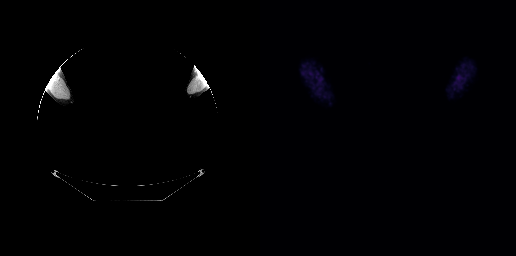
No PSMA-avid tumor lesions on this slice.
modality: PSMA PET/CT | tracer: 18F | view: axial | deidentification: privacy mask over head